Left: CT. Right: PSMA PET, same axial level, 18F-PSMA tracer. Acquired on Siemens Biograph mCT Flow 20. Slice position z = -496 mm.
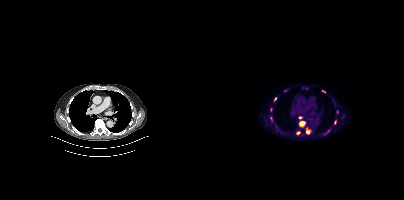
Coordinates are pixels of the whole 404×200 image, on the PET (right) panel. PSMA-avid tumor lesion bounding boxes (partial; 5 more foci not listed):
| # | x0 | y0 | x1 | y1 |
|---|---|---|---|---|
| 1 | 300 | 122 | 304 | 125 |
Small PSMA-avid foci (2 to 4 PET voxels across) near (center x, center y): (323, 91); (307, 132); (335, 122); (300, 117); (275, 98).